modality: PSMA PET/CT | tracer: 18F-PSMA | view: axial | PET matrix: 200×200
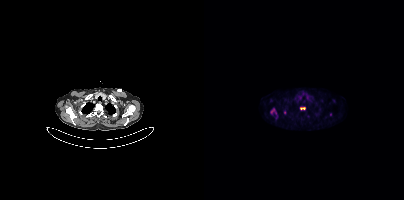
Coordinates are pixels of the whole 404×200 image, on the PET (right) panel. PSMA-avid tumor lesion bounding boxes (x0,y0,x1,y1): [270,109,276,114], [300,107,305,109]. Small PSMA-avid focus (2 to 4 PET voxels across) near (center x, center y): (330, 114).